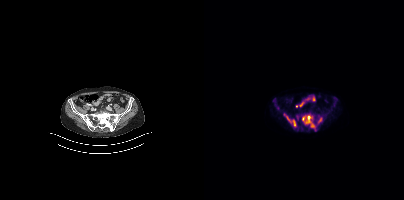
Findings: Coordinates are pixels of the whole 404×200 image, on the PET (right) panel. PSMA-avid tumor lesion bounding boxes (x0,y0,x1,y1): [302,115,316,131]; [284,114,295,126]; [318,118,321,122]; [296,115,299,120].
- Left: CT. Right: PSMA PET, same axial level, [18F]PSMA-1007 tracer
- acquired on Siemens Biograph mCT Flow 20